Technique: Left: CT. Right: PSMA PET, same axial level, 68Ga-PSMA tracer. slice 164 of 299. PET matrix 256×256, 2.7 mm in-plane voxel size.
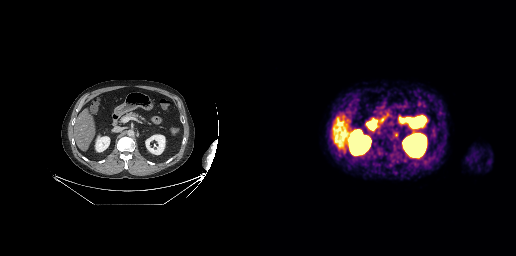
Findings: Negative for PSMA-avid disease on this slice.